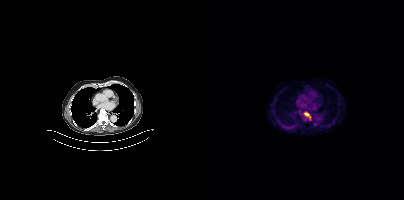
Coordinates are pixels of the whole 404×200 image, on the PET (right) panel. PSMA-avid tumor lesion bounding box (x1, y1, x2, y2): x1=304 y1=112 x2=310 y2=120.